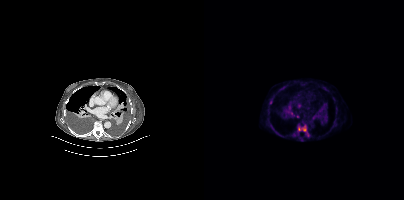
Coordinates are pixels of the whole 404×200 image, on the PET (right) panel. (showing 3 of 4 foci) PSMA-avid tumor lesion bounding box (x0, y0)-(x1, y1): (298, 125)-(309, 136). Small PSMA-avid foci (2 to 4 PET voxels across) near (center x, center y): (270, 102) | (297, 116).
modality: PSMA PET/CT | tracer: 18F | view: axial | PET matrix: 200×200